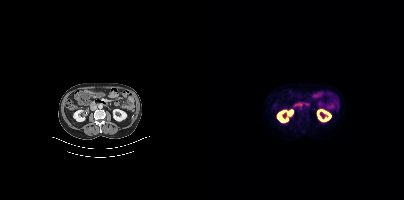
This slice has no annotated PSMA-avid lesion.
modality: PSMA PET/CT | tracer: [18F]PSMA-1007 | view: axial